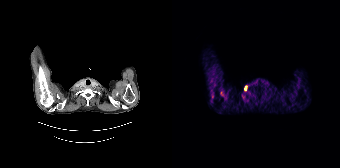
- Paired axial CT (left) and PSMA PET (right), [68Ga]Ga-PSMA-11 tracer
Findings: Coordinates are pixels of the whole 340×168 image, on the PET (right) panel. PSMA-avid tumor lesion bounding box (x0, y0)-(x1, y1): (244, 86)-(246, 90).